modality: PSMA PET/CT | tracer: 18F-PSMA | view: axial | PET matrix: 200×200
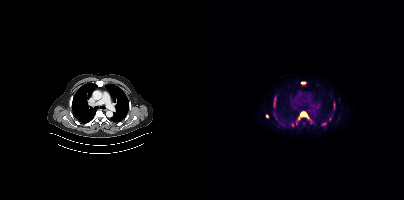
Coordinates are pixels of the whole 404×200 image, on the PET (right) panel. (showing 7 of 11 foci) PSMA-avid tumor lesion bounding boxes (x1, y1, x2, y2): x1=300 y1=112 x2=309 y2=118 / x1=301 y1=82 x2=305 y2=83 / x1=274 y1=97 x2=275 y2=102. Small PSMA-avid foci (2 to 4 PET voxels across) near (center x, center y): (267, 116) / (324, 123) / (292, 125) / (303, 123).